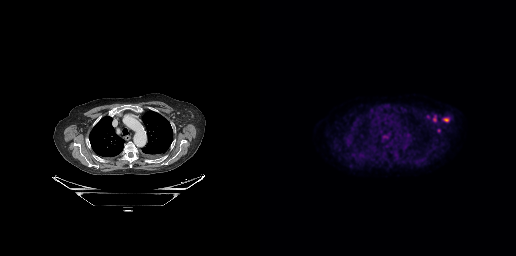
{"image_size":[516,256],"boxes_on":"pet_panel","coord_format":"x0,y0,x1,y1","lesion_bboxes":[[425,114,430,119],[443,118,448,121],[433,116,436,121],[383,136,387,137]],"small_foci_centers":[[438,130],[378,123]],"modality":"PSMA PET/CT","view":"axial","tracer":"[18F]PSMA-1007"}